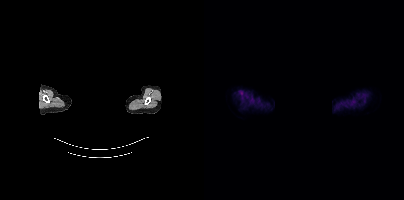
Negative for PSMA-avid disease on this slice. De-identified by setting a box covering the face to black before release. Paired axial CT (left) and PSMA PET (right), [18F]PSMA-1007 tracer. Acquired on Siemens Biograph mCT Flow 20. PET matrix 200×200, 4.1 mm in-plane voxel size.